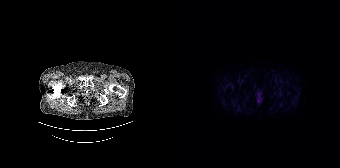
This slice has no annotated PSMA-avid lesion.